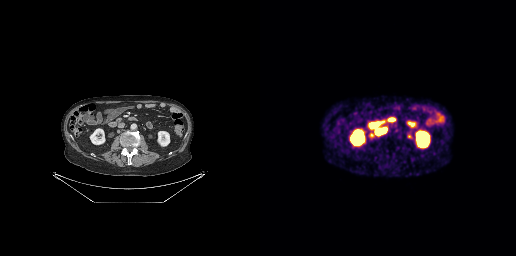
Left: CT. Right: PSMA PET, same axial level, 68Ga tracer. Slice position z = -598 mm. Coordinates are pixels of the whole 516×256 image, on the PET (right) panel. PSMA-avid tumor lesion bounding box (x0, y0)-(x1, y1): (376, 128)-(386, 134).